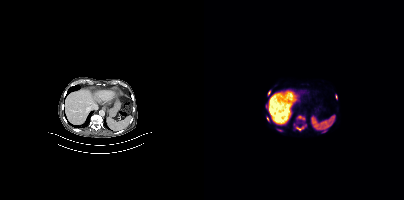
Left: CT. Right: PSMA PET, same axial level, 18F-PSMA tracer. Slice 228 of 387. PET matrix 200×200, 4.1 mm in-plane voxel size.
Coordinates are pixels of the whole 404×200 image, on the PET (right) panel. PSMA-avid tumor lesion bounding boxes (partial; 1 more focus not listed):
| # | x0 | y0 | x1 | y1 |
|---|---|---|---|---|
| 1 | 297 | 115 | 305 | 120 |
| 2 | 295 | 124 | 305 | 130 |
| 3 | 277 | 129 | 282 | 131 |
| 4 | 335 | 95 | 337 | 99 |
| 5 | 265 | 104 | 267 | 108 |
| 6 | 267 | 117 | 269 | 121 |
Small PSMA-avid focus (2 to 4 PET voxels across) near (center x, center y): (269, 92).